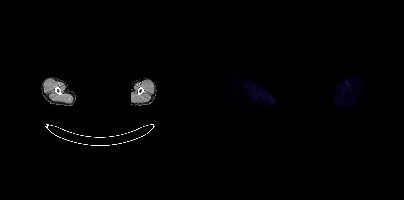
{"modality":"PSMA PET/CT","view":"axial","tracer":"18F","image_size":[404,200],"boxes_on":"pet_panel","coord_format":"x0,y0,x1,y1","redaction":"rectangular block over head set to black","psma_avid_lesions":false}